Technique: Two-panel axial: CT | PSMA PET, 18F-PSMA tracer.
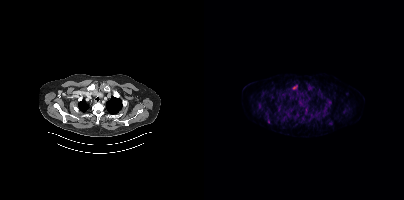
Findings: Coordinates are pixels of the whole 404×200 image, on the PET (right) panel. (showing 10 of 11 foci) PSMA-avid tumor lesion bounding boxes (x0, y0)-(x1, y1): (325, 100)-(331, 107) / (305, 107)-(308, 113) / (258, 102)-(261, 108) / (295, 112)-(299, 117). Small PSMA-avid foci (2 to 4 PET voxels across) near (center x, center y): (285, 93) / (268, 121) / (294, 87) / (310, 88) / (319, 90) / (327, 97).